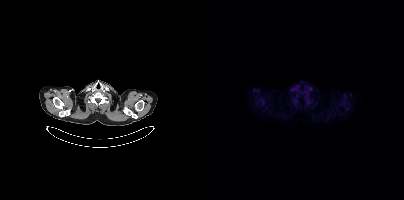
This slice has no annotated PSMA-avid lesion.